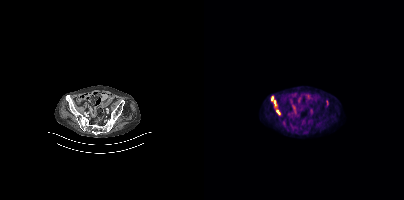
Findings: Coordinates are pixels of the whole 404×200 image, on the PET (right) panel. (showing 2 of 3 foci) PSMA-avid tumor lesion bounding box (x1, y1, x2, y2): x1=271 y1=97 x2=276 y2=107. Small PSMA-avid focus (2 to 4 PET voxels across) near (center x, center y): (301, 128).
Technique: Left: CT. Right: PSMA PET, same axial level, [18F]PSMA-1007 tracer.